Technique: Two-panel axial: CT | PSMA PET, 18F tracer. acquired on GE Discovery 690. PET matrix 256×256, 2.7 mm in-plane voxel size.
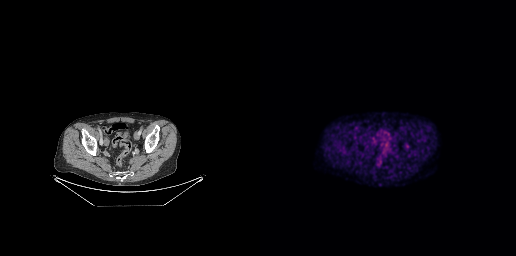
Findings: Negative for PSMA-avid disease on this slice.